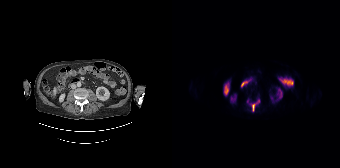
Coordinates are pixels of the whole 340×168 image, on the PET (right) panel. PSMA-avid tumor lesion bounding box (x0,y0,x1,y1): [252,100,259,111].